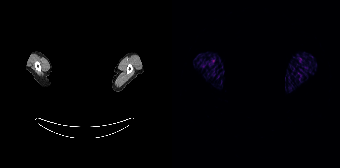
deidentification: head region blanked (face removed) | modality: PSMA PET/CT | tracer: [68Ga]Ga-PSMA-11 | view: axial | PET matrix: 168×168
No tumor lesions annotated on this slice.